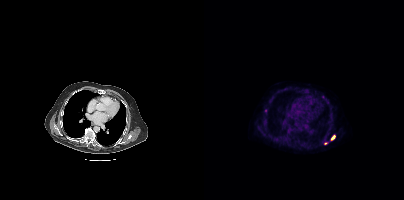
{"image_size":[404,200],"boxes_on":"pet_panel","coord_format":"x0,y0,x1,y1","partial":true,"lesion_bboxes":[[331,135,335,139]],"small_foci_centers":[[265,110]],"modality":"PSMA PET/CT","view":"axial","tracer":"18F"}